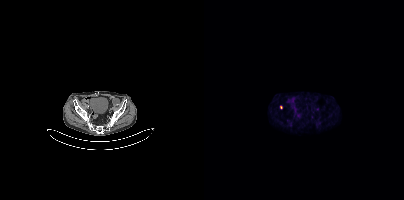
{"modality":"PSMA PET/CT","view":"axial","tracer":"[18F]PSMA-1007","image_size":[404,200],"boxes_on":"pet_panel","coord_format":"x0,y0,x1,y1","lesion_bboxes":[],"small_foci_centers":[[281,107]]}